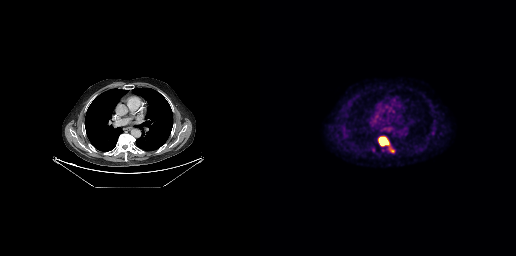
Technique: Paired axial CT (left) and PSMA PET (right), 18F tracer. slice position z = -220 mm. PET matrix 256×256, 2.7 mm in-plane voxel size.
Findings: Coordinates are pixels of the whole 516×256 image, on the PET (right) panel. PSMA-avid tumor lesion bounding box (x0,y0,x1,y1): [378,136,389,146]. Small PSMA-avid focus (2 to 4 PET voxels across) near (center x, center y): (392, 151).